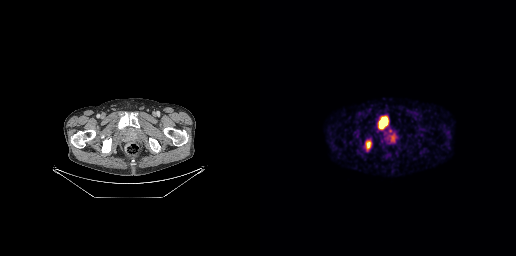
- Two-panel axial: CT | PSMA PET, [68Ga]Ga-PSMA-11 tracer
- acquired on GE Discovery 690
Findings: Coordinates are pixels of the whole 516×256 image, on the PET (right) panel. PSMA-avid tumor lesion bounding boxes (x0,y0,x1,y1): [378,116,388,129]; [365,142,371,150]; [389,133,396,141]. Small PSMA-avid foci (2 to 4 PET voxels across) near (center x, center y): (390, 131); (368, 139).